Paired axial CT (left) and PSMA PET (right), [18F]PSMA-1007 tracer. Acquired on Siemens Biograph mCT Flow 20.
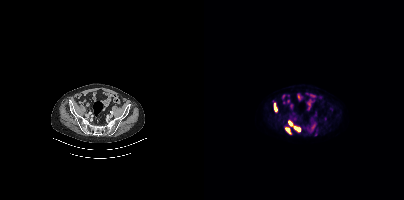
Coordinates are pixels of the whole 404×200 image, on the PET (right) panel. PSMA-avid tumor lesion bounding boxes:
| # | x0 | y0 | x1 | y1 |
|---|---|---|---|---|
| 1 | 294 | 126 | 300 | 131 |
| 2 | 285 | 127 | 290 | 133 |
| 3 | 274 | 103 | 276 | 111 |
| 4 | 289 | 121 | 292 | 126 |